Paired axial CT (left) and PSMA PET (right), [18F]PSMA-1007 tracer.
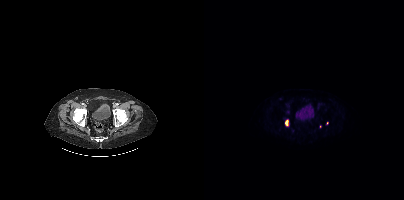
Coordinates are pixels of the whole 404×200 image, on the PET (right) panel. (showing 2 of 3 foci) PSMA-avid tumor lesion bounding box (x0, y0)-(x1, y1): (285, 120)-(287, 125). Small PSMA-avid focus (2 to 4 PET voxels across) near (center x, center y): (327, 122).